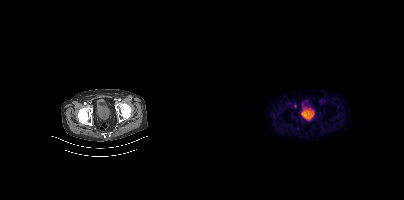
- Paired axial CT (left) and PSMA PET (right), [18F]PSMA-1007 tracer
Findings: Coordinates are pixels of the whole 404×200 image, on the PET (right) panel. Small PSMA-avid focus (2 to 4 PET voxels across) near (center x, center y): (295, 105).